modality: PSMA PET/CT | tracer: [68Ga]Ga-PSMA-11 | view: axial | PET matrix: 200×200
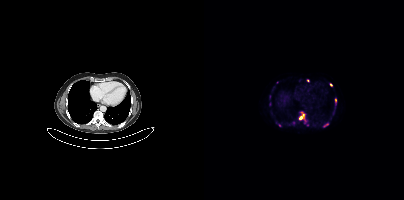
Coordinates are pixels of the whole 404×200 image, on the PET (right) panel. (showing 8 of 9 foci) PSMA-avid tumor lesion bounding boxes (x1, y1, x2, y2): x1=299 y1=117 x2=305 y2=120; x1=324 y1=123 x2=328 y2=126. Small PSMA-avid foci (2 to 4 PET voxels across) near (center x, center y): (308, 80); (335, 100); (303, 114); (331, 84); (293, 122); (279, 125).